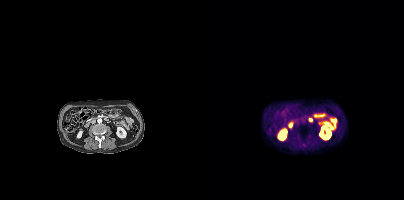
{"image_size":[404,200],"boxes_on":"pet_panel","coord_format":"x0,y0,x1,y1","psma_avid_lesions":false,"modality":"PSMA PET/CT","view":"axial","tracer":"18F"}